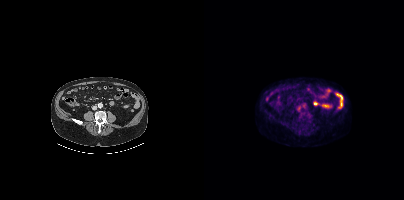
Negative for PSMA-avid disease on this slice. Left: CT. Right: PSMA PET, same axial level, [18F]PSMA-1007 tracer. Slice position z = -1182 mm.